- Left: CT. Right: PSMA PET, same axial level, [18F]PSMA-1007 tracer
- acquired on Siemens Biograph mCT Flow 20
- PET matrix 200×200, 4.1 mm in-plane voxel size
- head region blanked for anonymization (face removed)
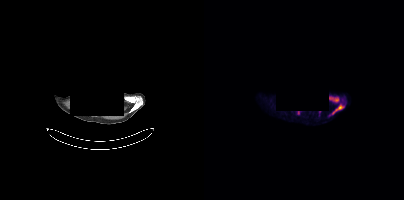
Findings: Coordinates are pixels of the whole 404×200 image, on the PET (right) panel. (showing 2 of 3 foci) PSMA-avid tumor lesion bounding boxes (x0, y0)-(x1, y1): (329, 97)-(338, 101); (332, 104)-(343, 114).